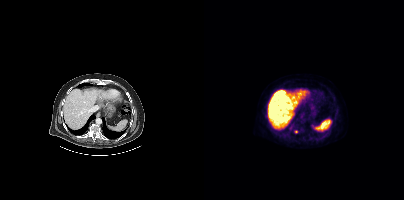
Paired axial CT (left) and PSMA PET (right), [18F]PSMA-1007 tracer. Acquired on Siemens Biograph mCT Flow 20. Slice 287 of 435. Coordinates are pixels of the whole 404×200 image, on the PET (right) panel. Small PSMA-avid focus (2 to 4 PET voxels across) near (center x, center y): (296, 131).